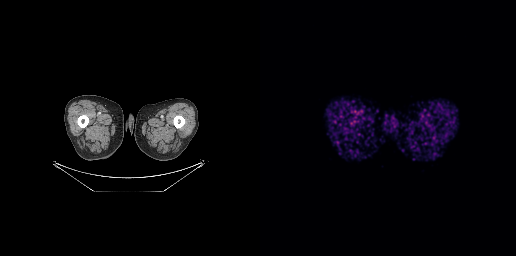
{"modality":"PSMA PET/CT","view":"axial","tracer":"68Ga-PSMA","image_size":[516,256],"boxes_on":"pet_panel","coord_format":"x0,y0,x1,y1","psma_avid_lesions":false}